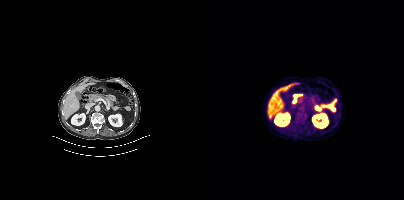
This slice has no annotated PSMA-avid lesion.